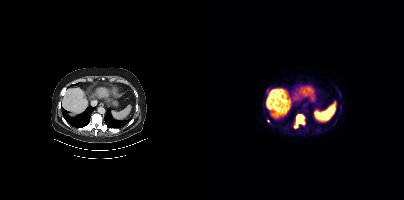
Coordinates are pixels of the whole 404×200 image, on the PET (right) panel. PSMA-avid tumor lesion bounding box (x1, y1, x2, y2): x1=294 y1=114 x2=305 y2=128. Small PSMA-avid foci (2 to 4 PET voxels across) near (center x, center y): (318, 130); (269, 123); (340, 109); (340, 95); (312, 129); (338, 89).